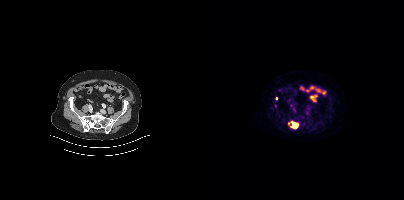
Coordinates are pixels of the whole 404×200 image, on the PET (right) panel. PSMA-avid tumor lesion bounding box (x0,y0,x1,y1): [290,121,298,128]. Small PSMA-avid foci (2 to 4 PET voxels across) near (center x, center y): (276, 98); (288, 123).